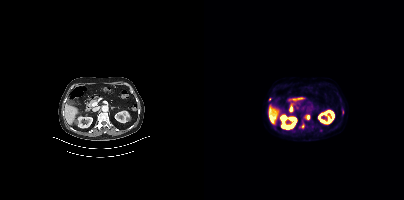
Findings: Coordinates are pixels of the whole 404×200 image, on the PET (right) panel. PSMA-avid tumor lesion bounding box (x1, y1, x2, y2): x1=303 y1=115 x2=309 y2=119. Small PSMA-avid foci (2 to 4 PET voxels across) near (center x, center y): (342, 111); (302, 126); (269, 99); (320, 130).
Technique: Paired axial CT (left) and PSMA PET (right), [18F]PSMA-1007 tracer. acquired on Siemens Biograph mCT Flow 20. slice position z = -1249 mm.